Technique: Left: CT. Right: PSMA PET, same axial level, 18F tracer. slice 204 of 263. PET matrix 256×256, 2.7 mm in-plane voxel size.
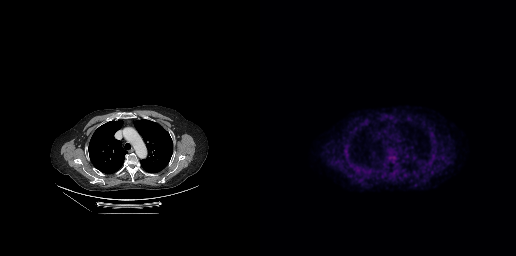
Findings: Coordinates are pixels of the whole 516×256 image, on the PET (right) panel. PSMA-avid tumor lesion bounding box (x0, y0)-(x1, y1): (344, 145)-(348, 152).